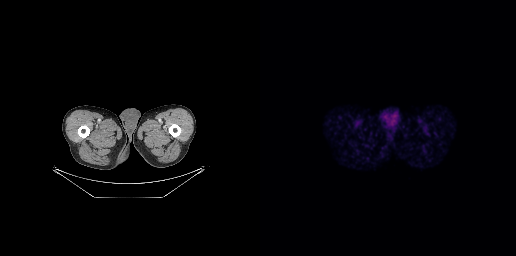
Negative for PSMA-avid disease on this slice.